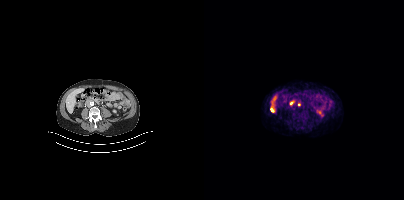
{"modality":"PSMA PET/CT","view":"axial","tracer":"68Ga","image_size":[404,200],"boxes_on":"pet_panel","coord_format":"x0,y0,x1,y1","lesion_bboxes":[[290,100,294,105]],"small_foci_centers":[[299,104],[271,110]]}